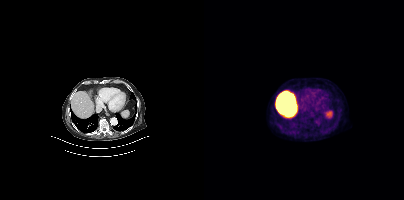
modality: PSMA PET/CT | tracer: [18F]PSMA-1007 | view: axial | PET matrix: 200×200
Negative for PSMA-avid disease on this slice.